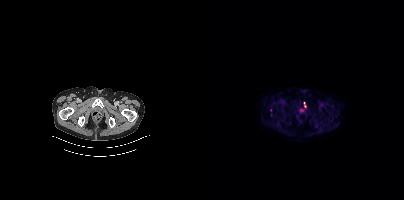
Coordinates are pixels of the whole 404×200 image, on the PET (right) panel. (showing 1 of 2 foci) PSMA-avid tumor lesion bounding box (x1, y1, x2, y2): x1=304 y1=102 x2=305 y2=107.